Two-panel axial: CT | PSMA PET, [18F]PSMA-1007 tracer. Acquired on Siemens Biograph mCT Flow 20.
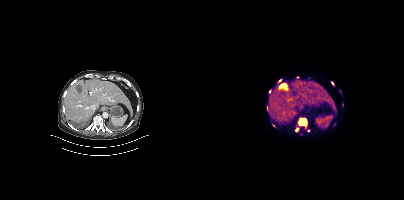
Coordinates are pixels of the whole 404×200 image, on the PET (right) panel. PSMA-avid tumor lesion bounding boxes (partial; 1 more focus not listed):
| # | x0 | y0 | x1 | y1 |
|---|---|---|---|---|
| 1 | 295 | 118 | 307 | 131 |
| 2 | 331 | 81 | 334 | 85 |
Small PSMA-avid foci (2 to 4 PET voxels across) near (center x, center y): (280, 80); (269, 91); (308, 130); (273, 125).